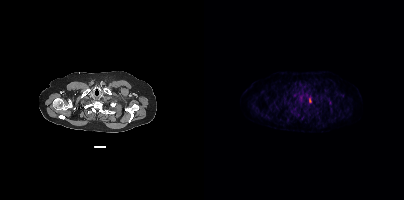
Coordinates are pixels of the whole 404×200 image, on the PET (right) panel. (showing 2 of 3 foci) Small PSMA-avid foci (2 to 4 PET voxels across) near (center x, center y): (330, 103) | (295, 108).